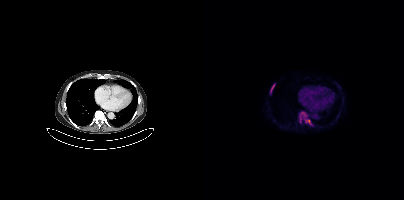
Coordinates are pixels of the whole 404×200 image, on the PET (right) panel. (showing 3 of 6 foci) PSMA-avid tumor lesion bounding boxes (x1, y1, x2, y2): x1=306 y1=120 x2=310 y2=123 / x1=271 y1=84 x2=274 y2=89. Small PSMA-avid focus (2 to 4 PET voxels across) near (center x, center y): (302, 112).